modality: PSMA PET/CT | tracer: 68Ga | view: axial | PET matrix: 168×168
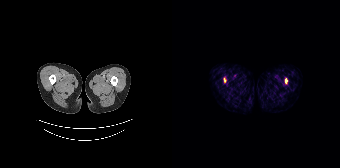
Coordinates are pixels of the whole 340×168 image, on the PET (right) panel. PSMA-avid tumor lesion bounding boxes (x1, y1, x2, y2): x1=285 y1=78 x2=287 y2=83 / x1=224 y1=78 x2=225 y2=82.